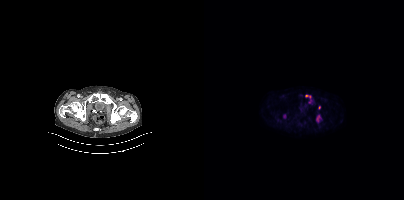
Coordinates are pixels of the whole 404×200 image, on the PET (right) panel. (showing 3 of 4 foci) PSMA-avid tumor lesion bounding boxes (x1, y1, x2, y2): x1=316 y1=115 x2=321 y2=122; x1=305 y1=95 x2=310 y2=97. Small PSMA-avid focus (2 to 4 PET voxels across) near (center x, center y): (319, 107).
modality: PSMA PET/CT | tracer: 18F | view: axial